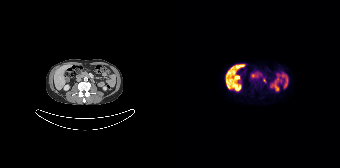
Paired axial CT (left) and PSMA PET (right), 18F tracer. Acquired on Siemens Biograph 64-4R TruePoint. Slice 73 of 165. No PSMA-avid tumor lesions on this slice.